- Two-panel axial: CT | PSMA PET, 18F tracer
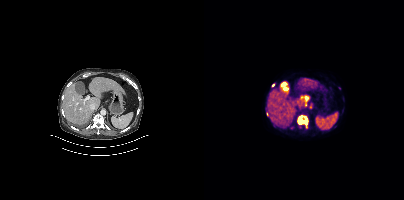
Findings: Coordinates are pixels of the whole 404×200 image, on the PET (right) panel. (showing 2 of 3 foci) PSMA-avid tumor lesion bounding box (x0, y0)-(x1, y1): (297, 115)-(308, 127). Small PSMA-avid focus (2 to 4 PET voxels across) near (center x, center y): (273, 85).